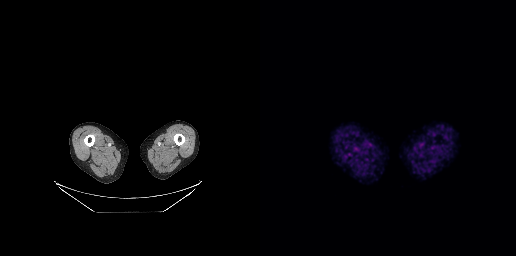
Two-panel axial: CT | PSMA PET, 68Ga-PSMA tracer. Acquired on GE Discovery 690. PET matrix 256×256, 2.7 mm in-plane voxel size. This slice has no annotated PSMA-avid lesion.